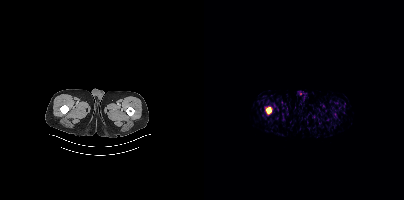
{"modality":"PSMA PET/CT","view":"axial","tracer":"[18F]PSMA-1007","image_size":[404,200],"boxes_on":"pet_panel","coord_format":"x0,y0,x1,y1","lesion_bboxes":[[266,107,271,113]]}